Paired axial CT (left) and PSMA PET (right), 18F tracer. Acquired on Siemens Biograph mCT Flow 20. Slice 108 of 405. PET matrix 200×200, 4.1 mm in-plane voxel size.
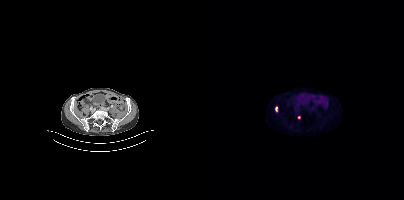
Coordinates are pixels of the whole 404×200 image, on the PET (right) panel. PSMA-avid tumor lesion bounding boxes:
| # | x0 | y0 | x1 | y1 |
|---|---|---|---|---|
| 1 | 275 | 106 | 277 | 111 |
Small PSMA-avid focus (2 to 4 PET voxels across) near (center x, center y): (298, 117).